modality: PSMA PET/CT | tracer: [18F]PSMA-1007 | view: axial
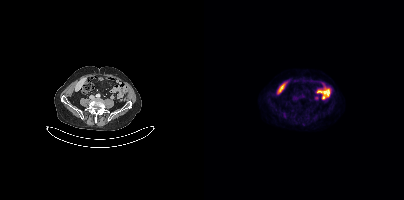
This slice has no annotated PSMA-avid lesion.